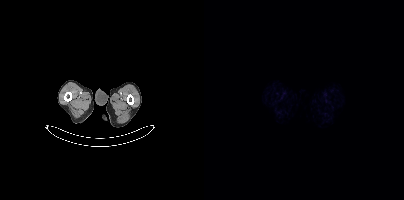
Findings: No tumor lesions annotated on this slice.
Technique: Paired axial CT (left) and PSMA PET (right), 18F tracer. slice 15 of 409. PET matrix 200×200, 4.1 mm in-plane voxel size.